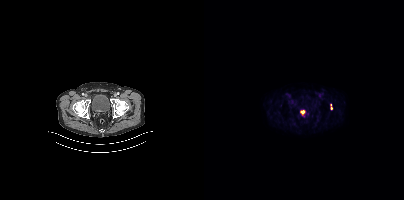
Two-panel axial: CT | PSMA PET, 18F tracer. Acquired on Siemens Biograph mCT Flow 20. Slice 74 of 421. Coordinates are pixels of the whole 404×200 image, on the PET (right) panel. Small PSMA-avid focus (2 to 4 PET voxels across) near (center x, center y): (331, 108).